- Left: CT. Right: PSMA PET, same axial level, [18F]PSMA-1007 tracer
- slice 418 of 454
- PET matrix 200×200, 4.1 mm in-plane voxel size
- head region blanked for anonymization (face removed)
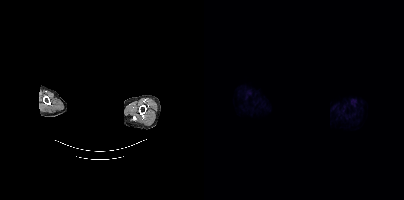
Findings: No PSMA-avid tumor lesions on this slice.